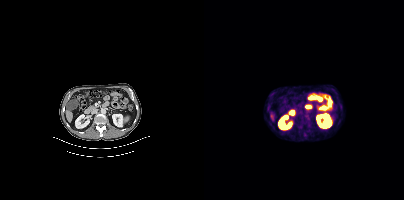
Coordinates are pixels of the whole 404×200 image, on the PET (right) panel. PSMA-avid tumor lesion bounding boxes (x0,y0,x1,y1): [299,115,311,127]; [303,133,307,137]. Paired axial CT (left) and PSMA PET (right), 18F tracer. Slice position z = -272 mm.